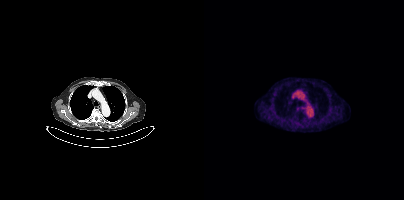
- Left: CT. Right: PSMA PET, same axial level, [18F]PSMA-1007 tracer
- acquired on Siemens Biograph mCT Flow 20
- PET matrix 200×200, 4.1 mm in-plane voxel size
Findings: This slice has no annotated PSMA-avid lesion.